Technique: Left: CT. Right: PSMA PET, same axial level, 18F tracer. PET matrix 200×200, 4.1 mm in-plane voxel size.
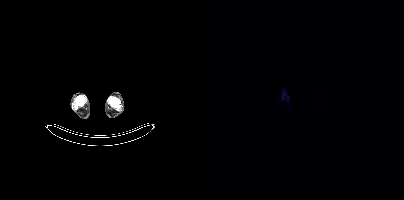
Findings: No PSMA-avid tumor lesions on this slice.